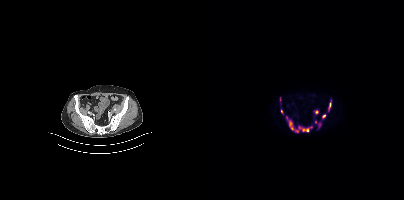
Coordinates are pixels of the whole 404×200 image, on the PET (right) panel. (showing 10 of 13 foci) PSMA-avid tumor lesion bounding boxes (x0,y0,x1,y1): [289,121,293,129] [302,128,308,131] [318,123,321,127] [281,109,282,113] [330,100,331,106]. Small PSMA-avid foci (2 to 4 PET voxels across) near (center x, center y): (296, 130) (324, 116) (316, 112) (286, 117) (315, 121).